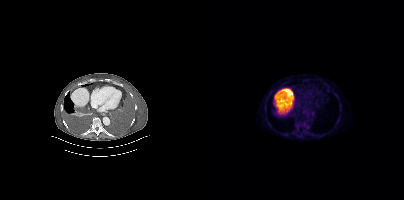
- Paired axial CT (left) and PSMA PET (right), [18F]PSMA-1007 tracer
Findings: Only PSMA-avid lesion pieces thinner than 2 PET voxels on this slice (not listed).